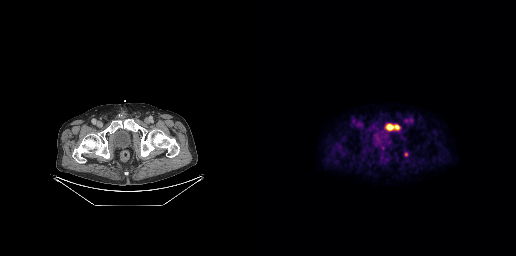
Left: CT. Right: PSMA PET, same axial level, [18F]PSMA-1007 tracer. Acquired on GE Discovery 690. Slice position z = -731 mm. PET matrix 256×256, 2.7 mm in-plane voxel size. Coordinates are pixels of the whole 516×256 image, on the PET (right) panel. (showing 1 of 2 foci) PSMA-avid tumor lesion bounding box (x0,y0,x1,y1): [385,124,399,130].